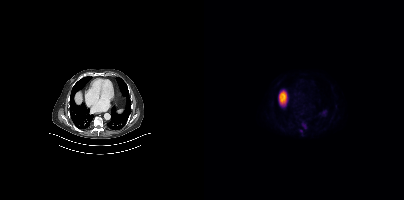
Findings: Coordinates are pixels of the whole 404×200 image, on the PET (right) panel. PSMA-avid tumor lesion bounding boxes (x0, y0)-(x1, y1): (301, 122)-(306, 128) / (299, 129)-(303, 134).
Technique: Two-panel axial: CT | PSMA PET, 18F-PSMA tracer. acquired on Siemens Biograph mCT Flow 20. slice position z = -614 mm. PET matrix 200×200, 4.1 mm in-plane voxel size.